modality: PSMA PET/CT | tracer: 18F-PSMA | view: axial
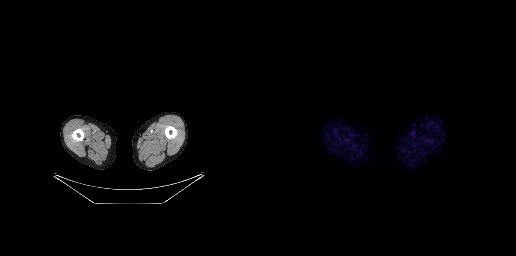
This slice has no annotated PSMA-avid lesion.